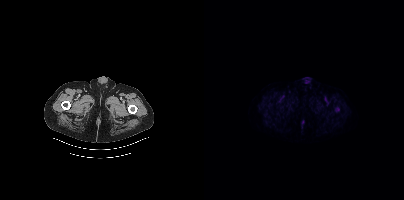
Two-panel axial: CT | PSMA PET, [18F]PSMA-1007 tracer. Slice position z = -1471 mm. PET matrix 200×200, 4.1 mm in-plane voxel size. Coordinates are pixels of the whole 404×200 image, on the PET (right) panel. PSMA-avid tumor lesion bounding box (x1, y1, x2, y2): x1=335 y1=107 x2=339 y2=111.